Two-panel axial: CT | PSMA PET, [18F]PSMA-1007 tracer. Acquired on Siemens Biograph mCT Flow 20.
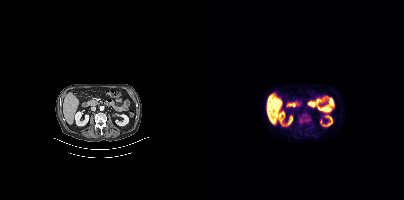
Coordinates are pixels of the whole 404×200 image, on the PET (right) panel. PSMA-avid tumor lesion bounding boxes:
| # | x0 | y0 | x1 | y1 |
|---|---|---|---|---|
| 1 | 300 | 115 | 308 | 123 |